Left: CT. Right: PSMA PET, same axial level, 18F-PSMA tracer. Slice 114 of 373. PET matrix 200×200, 4.1 mm in-plane voxel size.
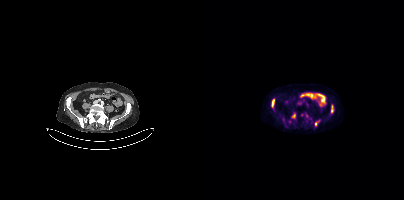
Coordinates are pixels of the whole 404×200 image, on the PET (right) panel. PSMA-avid tumor lesion bounding boxes:
| # | x0 | y0 | x1 | y1 |
|---|---|---|---|---|
| 1 | 271 | 99 | 274 | 106 |
| 2 | 331 | 105 | 333 | 112 |
| 3 | 292 | 114 | 295 | 118 |
| 4 | 315 | 121 | 319 | 125 |